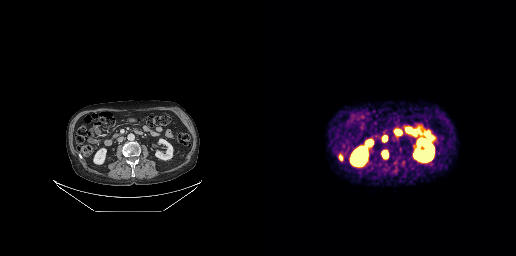
{"modality":"PSMA PET/CT","view":"axial","tracer":"[68Ga]Ga-PSMA-11","image_size":[516,256],"boxes_on":"pet_panel","coord_format":"x0,y0,x1,y1","lesion_bboxes":[[382,151,387,157],[339,154,343,160],[383,136,386,140]]}